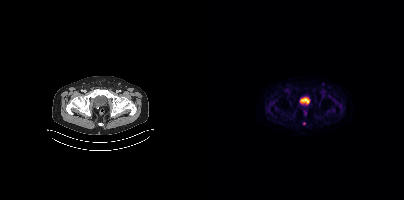
{"modality":"PSMA PET/CT","view":"axial","tracer":"[68Ga]Ga-PSMA-11","image_size":[404,200],"boxes_on":"pet_panel","coord_format":"x0,y0,x1,y1","lesion_bboxes":[],"small_foci_centers":[[303,123]]}